Two-panel axial: CT | PSMA PET, 18F-PSMA tracer. Slice 172 of 421. PET matrix 200×200, 4.1 mm in-plane voxel size.
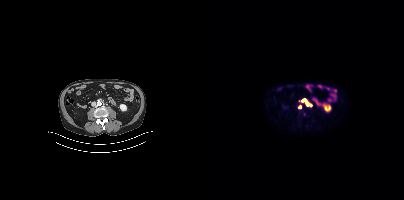
Coordinates are pixels of the whole 404×200 image, on the PET (right) panel. (showing 2 of 3 foci) PSMA-avid tumor lesion bounding box (x0,y0,x1,y1): [302,99,311,106]. Small PSMA-avid focus (2 to 4 PET voxels across) near (center x, center y): (300, 106).